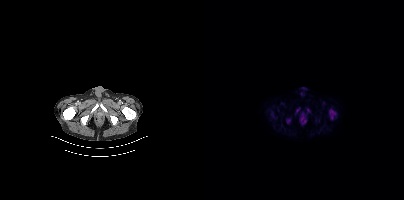
{"modality":"PSMA PET/CT","view":"axial","tracer":"18F","image_size":[404,200],"boxes_on":"pet_panel","coord_format":"x0,y0,x1,y1","lesion_bboxes":[[329,109,336,119],[286,119,290,123],[296,108,298,112]]}